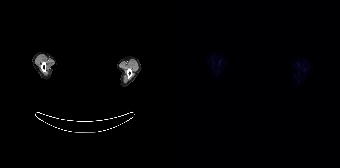
{"modality":"PSMA PET/CT","view":"axial","tracer":"18F-PSMA","image_size":[340,168],"boxes_on":"pet_panel","coord_format":"x0,y0,x1,y1","psma_avid_lesions":false,"deidentification":"head region blanked (face removed)"}